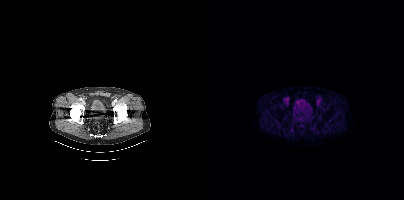
{"modality":"PSMA PET/CT","view":"axial","tracer":"[18F]PSMA-1007","image_size":[404,200],"boxes_on":"pet_panel","coord_format":"x0,y0,x1,y1","psma_avid_lesions":false}